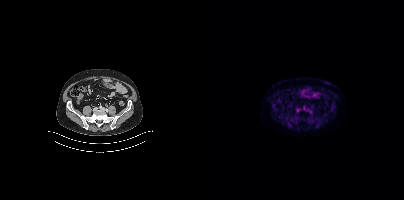
- Two-panel axial: CT | PSMA PET, 18F tracer
- PET matrix 200×200, 4.1 mm in-plane voxel size
Findings: Coordinates are pixels of the whole 404×200 image, on the PET (right) panel. PSMA-avid tumor lesion bounding box (x1, y1, x2, y2): x1=296 y1=107 x2=300 y2=112.